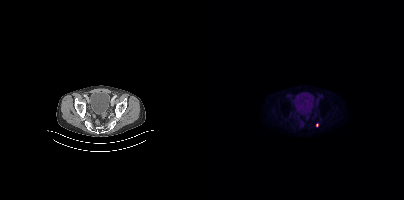
Coordinates are pixels of the whole 404×200 image, on the PET (right) panel. Small PSMA-avid focus (2 to 4 PET voxels across) near (center x, center y): (317, 125). Left: CT. Right: PSMA PET, same axial level, 18F-PSMA tracer. Acquired on Siemens Biograph mCT Flow 20.